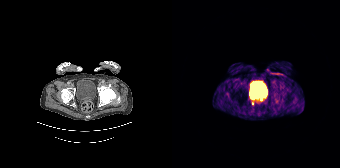
Coordinates are pixels of the whole 340×168 image, on the PET (right) panel. Small PSMA-avid foci (2 to 4 PET voxels across) near (center x, center y): (261, 98), (252, 103).